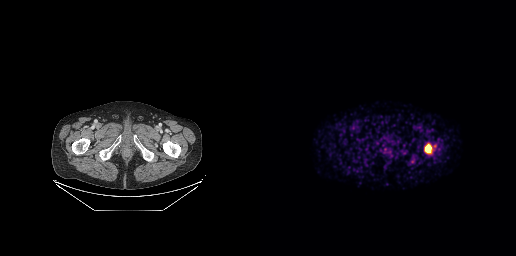
{"modality":"PSMA PET/CT","view":"axial","tracer":"68Ga-PSMA","image_size":[516,256],"boxes_on":"pet_panel","coord_format":"x0,y0,x1,y1","lesion_bboxes":[[425,144,431,152]]}